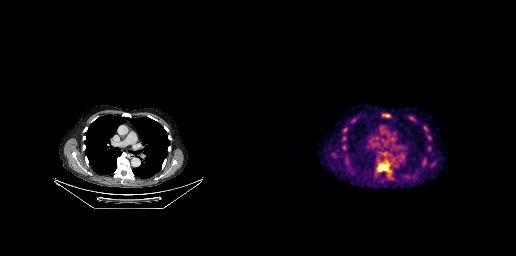
Findings: Coordinates are pixels of the whole 516×256 image, on the PET (right) panel. (showing 2 of 3 foci) PSMA-avid tumor lesion bounding boxes (x0,y0,x1,y1): [377,160,391,172], [383,114,389,116].
- Two-panel axial: CT | PSMA PET, 18F tracer
- acquired on GE Discovery 690
- slice position z = -284 mm
- PET matrix 256×256, 2.7 mm in-plane voxel size